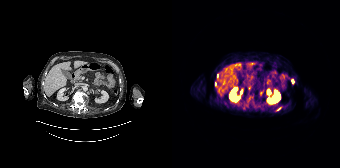
Coordinates are pixels of the whole 340×168 image, on the PET (right) panel. (showing 2 of 3 foci) Small PSMA-avid foci (2 to 4 PET voxels across) near (center x, center y): (292, 81); (217, 75). Paired axial CT (left) and PSMA PET (right), [68Ga]Ga-PSMA-11 tracer.